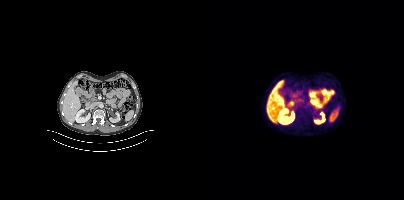
No tumor lesions annotated on this slice.
modality: PSMA PET/CT | tracer: 18F-PSMA | view: axial